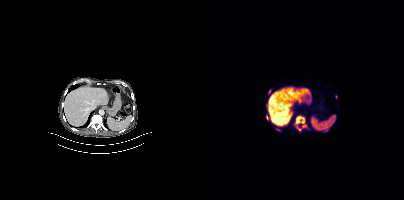
{"modality":"PSMA PET/CT","view":"axial","tracer":"18F","image_size":[404,200],"boxes_on":"pet_panel","coord_format":"x0,y0,x1,y1","partial":true,"lesion_bboxes":[[294,115,306,131],[275,128,280,131]],"small_foci_centers":[[267,117],[269,91],[336,96]]}